Paired axial CT (left) and PSMA PET (right), 18F tracer. Acquired on Siemens Biograph mCT Flow 20. PET matrix 200×200, 4.1 mm in-plane voxel size.
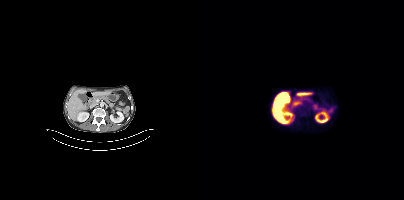
Negative for PSMA-avid disease on this slice.